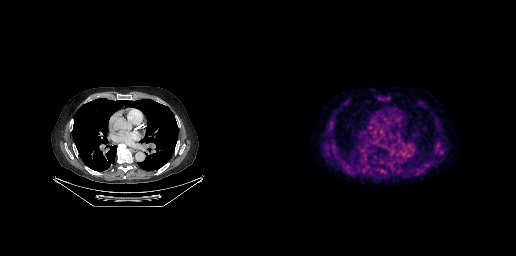
Left: CT. Right: PSMA PET, same axial level, 18F-PSMA tracer. Acquired on GE Discovery 690. Slice 285 of 371. PET matrix 256×256, 2.7 mm in-plane voxel size. No tumor lesions annotated on this slice.